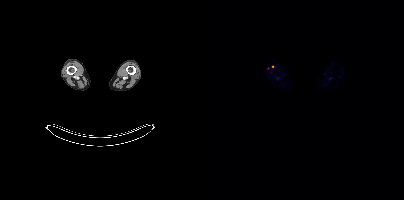
Paired axial CT (left) and PSMA PET (right), [18F]PSMA-1007 tracer. Acquired on Siemens Biograph mCT Flow 20. Coordinates are pixels of the whole 404×200 image, on the PET (right) panel. Small PSMA-avid focus (2 to 4 PET voxels across) near (center x, center y): (272, 66).